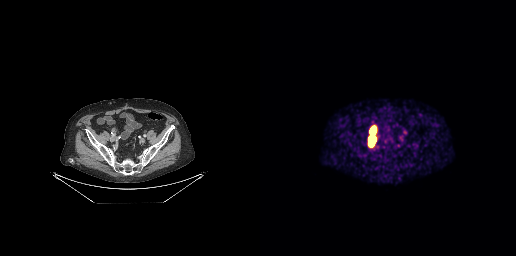
Coordinates are pixels of the whole 516×256 image, on the PET (right) panel. PSMA-avid tumor lesion bounding boxes (x0,y0,x1,y1): [370,137,374,145] [371,129,375,132]. Paired axial CT (left) and PSMA PET (right), 68Ga tracer. Acquired on GE Discovery 690. Slice position z = -726 mm.